Paired axial CT (left) and PSMA PET (right), [68Ga]Ga-PSMA-11 tracer. Slice position z = -1054 mm. PET matrix 200×200, 4.1 mm in-plane voxel size.
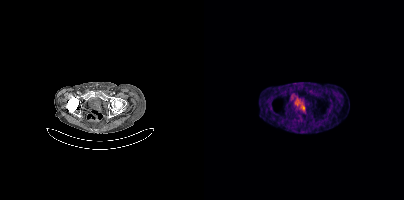
Coordinates are pixels of the whole 404×200 image, on the PET (right) panel. PSMA-avid tumor lesion bounding box (x0,y0,x1,y1): [300,105,304,111].